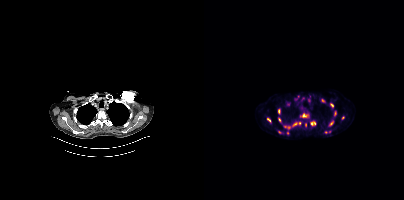
Findings: Coordinates are pixels of the whole 404×200 image, on the PET (right) panel. (showing 15 of 18 foci) PSMA-avid tumor lesion bounding boxes (x1, y1, x2, y2): x1=284 y1=121 x2=300 y2=129 | x1=302 y1=113 x2=308 y2=117 | x1=311 y1=121 x2=315 y2=125 | x1=278 y1=109 x2=280 y2=114 | x1=278 y1=117 x2=281 y2=122 | x1=267 y1=118 x2=271 y2=122 | x1=330 y1=103 x2=333 y2=107 | x1=330 y1=121 x2=333 y2=125 | x1=295 y1=96 x2=299 y2=100. Small PSMA-avid foci (2 to 4 PET voxels across) near (center x, center y): (279, 132) | (323, 100) | (305, 125) | (335, 113) | (343, 117) | (288, 104).
Technique: Paired axial CT (left) and PSMA PET (right), [18F]PSMA-1007 tracer. acquired on Siemens Biograph mCT Flow 20. slice 378 of 466.